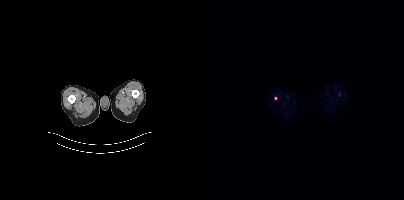
Coordinates are pixels of the whole 404×200 image, on the PET (right) panel. (showing 1 of 2 foci) Small PSMA-avid focus (2 to 4 PET voxels across) near (center x, center y): (275, 98). Left: CT. Right: PSMA PET, same axial level, 18F tracer.